modality: PSMA PET/CT | tracer: 18F | view: axial
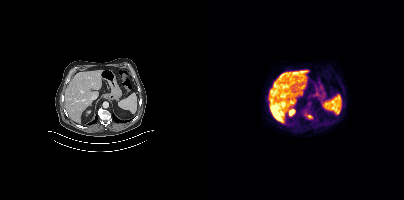
Coordinates are pixels of the whole 404×200 image, on the PET (right) panel. PSMA-avid tumor lesion bounding box (x0, y0)-(x1, y1): (307, 115)-(312, 118).